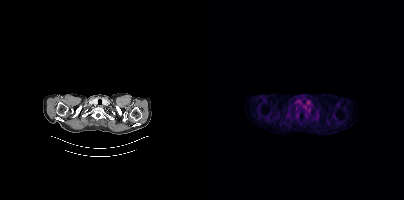
{"modality":"PSMA PET/CT","view":"axial","tracer":"[18F]PSMA-1007","image_size":[404,200],"boxes_on":"pet_panel","coord_format":"x0,y0,x1,y1","psma_avid_lesions":false}